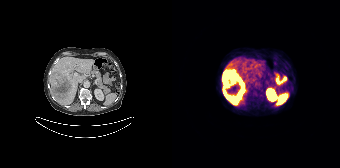
Coordinates are pixels of the whole 340×168 image, on the PET (right) panel. PSMA-avid tumor lesion bounding box (x1, y1, x2, y2): x1=223 y1=70 x2=244 y2=104.